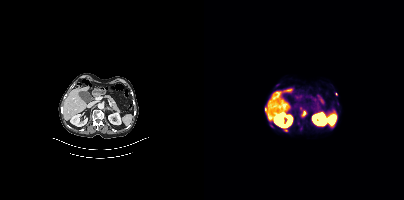
Coordinates are pixels of the whole 404×200 image, on the PET (right) panel. (showing 7 of 8 foci) PSMA-avid tumor lesion bounding boxes (x0,y0,x1,y1): [302,110,306,115], [265,107,266,111]. Small PSMA-avid foci (2 to 4 PET voxels across) near (center x, center y): (271, 125), (333, 125), (298, 123), (300, 108), (286, 130).